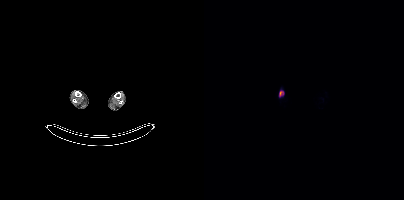
{"image_size":[404,200],"boxes_on":"pet_panel","coord_format":"x0,y0,x1,y1","lesion_bboxes":[[279,91,283,96]],"modality":"PSMA PET/CT","view":"axial","tracer":"18F-PSMA"}